Technique: Paired axial CT (left) and PSMA PET (right), 18F-PSMA tracer.
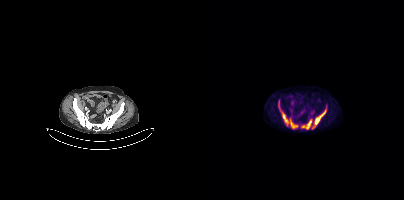
Findings: Coordinates are pixels of the whole 404×200 image, on the PET (right) panel. (showing 3 of 4 foci) PSMA-avid tumor lesion bounding boxes (x0, y0)-(x1, y1): (278, 100)-(297, 128); (314, 106)-(326, 125); (302, 120)-(311, 129).